Technique: Two-panel axial: CT | PSMA PET, 18F-PSMA tracer. slice position z = -1291 mm. PET matrix 200×200, 4.1 mm in-plane voxel size.
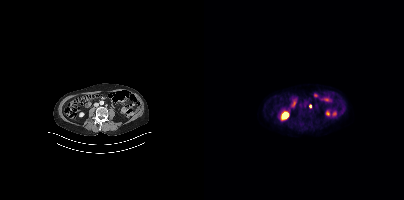
Findings: Coordinates are pixels of the whole 404×200 image, on the PET (right) panel. Small PSMA-avid focus (2 to 4 PET voxels across) near (center x, center y): (310, 106).